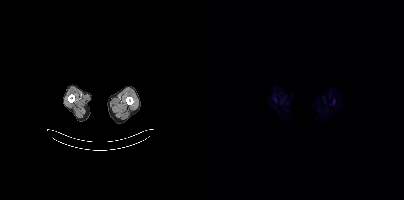
Technique: Left: CT. Right: PSMA PET, same axial level, 18F tracer. slice position z = -122 mm. PET matrix 200×200, 4.1 mm in-plane voxel size.
Findings: This slice has no annotated PSMA-avid lesion.